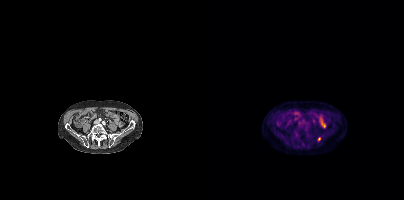
Coordinates are pixels of the whole 404×200 image, on the PET (right) panel. Small PSMA-avid focus (2 to 4 PET voxels across) near (center x, center y): (319, 138).